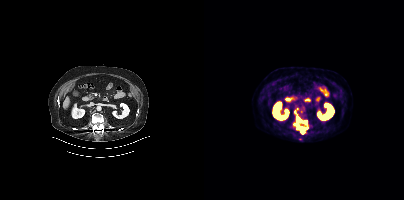
{"modality":"PSMA PET/CT","view":"axial","tracer":"18F","image_size":[404,200],"boxes_on":"pet_panel","coord_format":"x0,y0,x1,y1","lesion_bboxes":[[294,123,306,133],[297,117,306,123]],"small_foci_centers":[[294,111],[301,111]]}